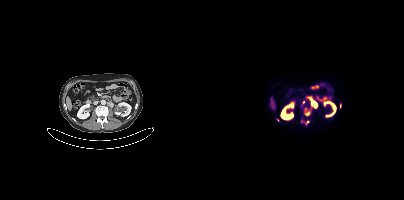
Findings: Coordinates are pixels of the whole 404×200 image, on the PET (right) panel. (showing 6 of 7 foci) PSMA-avid tumor lesion bounding boxes (x0, y0)-(x1, y1): (309, 98)-(317, 107) | (305, 120)-(308, 124) | (302, 100)-(304, 104). Small PSMA-avid foci (2 to 4 PET voxels across) near (center x, center y): (306, 113) | (277, 119) | (301, 121).
- Paired axial CT (left) and PSMA PET (right), [18F]PSMA-1007 tracer
- PET matrix 200×200, 4.1 mm in-plane voxel size